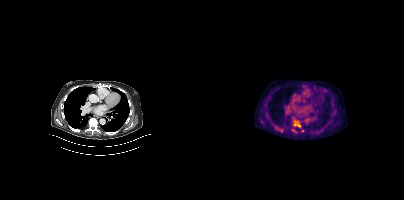
Coordinates are pixels of the whole 404×200 image, on the PET (right) panel. (showing 2 of 3 foci) PSMA-avid tumor lesion bounding box (x0, y0)-(x1, y1): (296, 123)-(300, 127). Small PSMA-avid focus (2 to 4 PET voxels across) near (center x, center y): (302, 130).
modality: PSMA PET/CT | tracer: [18F]PSMA-1007 | view: axial